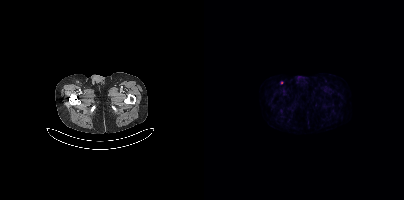
Coordinates are pixels of the whole 404×200 image, on the PET (right) panel. Small PSMA-avid focus (2 to 4 PET voxels across) near (center x, center y): (281, 82).